Left: CT. Right: PSMA PET, same axial level, 18F tracer. Slice position z = -1204 mm. PET matrix 200×200, 4.1 mm in-plane voxel size.
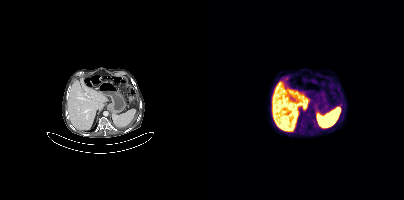
Coordinates are pixels of the whole 404×200 image, on the PET (right) panel. Small PSMA-avid focus (2 to 4 PET voxels across) near (center x, center y): (315, 124).